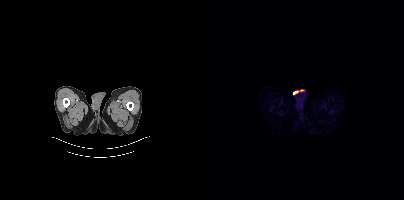
{"modality":"PSMA PET/CT","view":"axial","tracer":"18F","image_size":[404,200],"boxes_on":"pet_panel","coord_format":"x0,y0,x1,y1","psma_avid_lesions":false}